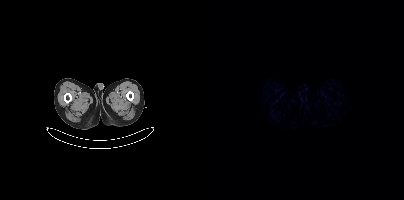
Findings: This slice has no annotated PSMA-avid lesion.
Technique: Paired axial CT (left) and PSMA PET (right), 68Ga-PSMA tracer. acquired on Siemens Biograph mCT Flow 20.